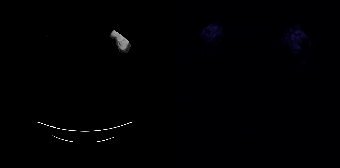
{"modality":"PSMA PET/CT","view":"axial","tracer":"68Ga","image_size":[340,168],"boxes_on":"pet_panel","coord_format":"x0,y0,x1,y1","psma_avid_lesions":false,"de-identification":"head region blacked out before release"}